Left: CT. Right: PSMA PET, same axial level, 18F-PSMA tracer. Slice 251 of 387. PET matrix 200×200, 4.1 mm in-plane voxel size.
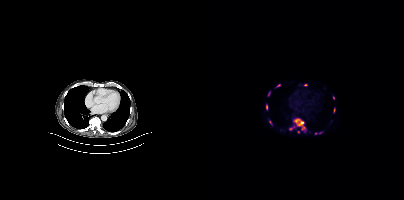
Coordinates are pixels of the whole 404×200 image, on the PET (right) panel. (showing 9 of 11 foci) PSMA-avid tumor lesion bounding boxes (x1, y1, x2, y2): x1=290 y1=118 x2=306 y2=132; x1=266 y1=104 x2=267 y2=109. Small PSMA-avid foci (2 to 4 PET voxels across) near (center x, center y): (305, 85); (269, 93); (334, 110); (298, 132); (320, 132); (278, 85); (333, 98).